Left: CT. Right: PSMA PET, same axial level, 18F-PSMA tracer.
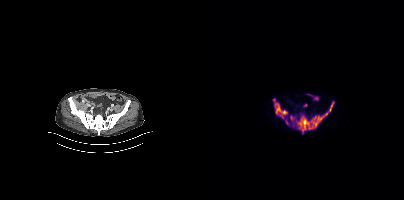
Coordinates are pixels of the whole 404×200 image, on the PET (right) panel. PSMA-avid tumor lesion bounding boxes:
| # | x0 | y0 | x1 | y1 |
|---|---|---|---|---|
| 1 | 296 | 103 | 333 | 133 |
| 2 | 273 | 99 | 287 | 118 |
| 3 | 290 | 115 | 294 | 120 |
Small PSMA-avid focus (2 to 4 PET voxels across) near (center x, center y): (286, 122).